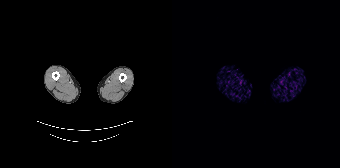
{"modality":"PSMA PET/CT","view":"axial","tracer":"68Ga","image_size":[340,168],"boxes_on":"pet_panel","coord_format":"x0,y0,x1,y1","psma_avid_lesions":false}